Two-panel axial: CT | PSMA PET, 18F-PSMA tracer. Slice 39 of 165. PET matrix 168×168, 4.1 mm in-plane voxel size.
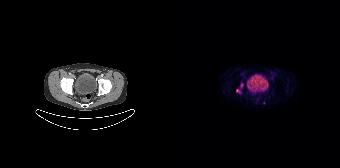
Coordinates are pixels of the whole 340×168 image, on the PET (right) panel. PSMA-avid tumor lesion bounding box (x0,y0,x1,y1): [236,89,240,92]. Small PSMA-avid foci (2 to 4 PET voxels across) near (center x, center y): (264, 102), (241, 85).